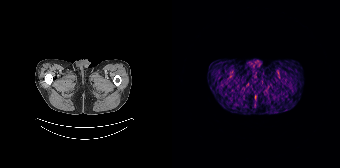
modality: PSMA PET/CT | tracer: 68Ga | view: axial
Negative for PSMA-avid disease on this slice.